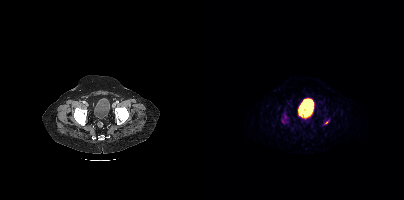
{"modality":"PSMA PET/CT","view":"axial","tracer":"68Ga","image_size":[404,200],"boxes_on":"pet_panel","coord_format":"x0,y0,x1,y1","lesion_bboxes":[[323,119,329,124]]}